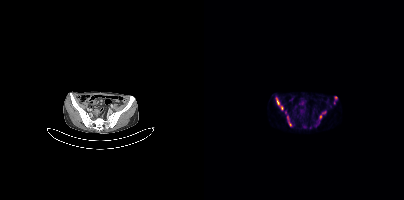
Coordinates are pixels of the whole 404×200 image, on the PET (right) panel. (showing 7 of 8 foci) PSMA-avid tumor lesion bounding boxes (x0, y0)-(x1, y1): (319, 111)-(326, 119); (276, 97)-(279, 105). Small PSMA-avid foci (2 to 4 PET voxels across) near (center x, center y): (336, 97); (282, 107); (285, 112); (289, 123); (287, 117).